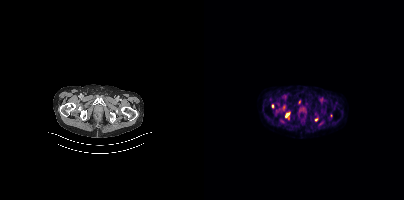
{"image_size":[404,200],"boxes_on":"pet_panel","coord_format":"x0,y0,x1,y1","lesion_bboxes":[[285,113,289,117]],"small_foci_centers":[[272,106],[315,119]],"modality":"PSMA PET/CT","view":"axial","tracer":"[18F]PSMA-1007"}